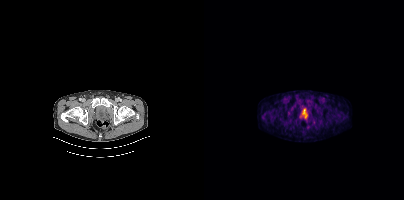
No tumor lesions annotated on this slice. Paired axial CT (left) and PSMA PET (right), [18F]PSMA-1007 tracer. Acquired on Siemens Biograph mCT Flow 20. PET matrix 200×200, 4.1 mm in-plane voxel size.